- Paired axial CT (left) and PSMA PET (right), [18F]PSMA-1007 tracer
- the head region is masked for de-identification
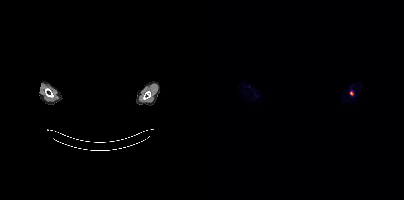
Findings: Coordinates are pixels of the whole 404×200 image, on the PET (right) panel. PSMA-avid tumor lesion bounding box (x0, y0)-(x1, y1): (350, 91)-(353, 95).